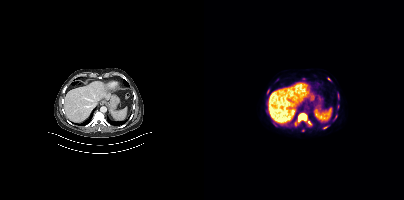
Coordinates are pixels of the whole 404×200 image, on the PET (right) panel. PSMA-avid tumor lesion bounding boxes (x1, y1, x2, y2): x1=298 y1=114 x2=306 y2=120 / x1=306 y1=121 x2=311 y2=125 / x1=294 y1=122 x2=299 y2=125 / x1=267 y1=90 x2=269 y2=94 / x1=323 y1=126 x2=328 y2=128 / x1=338 y1=94 x2=339 y2=98. Small PSMA-avid foci (2 to 4 PET voxels across) near (center x, center y): (329, 79) / (335, 117) / (338, 106).